modality: PSMA PET/CT | tracer: 18F | view: axial
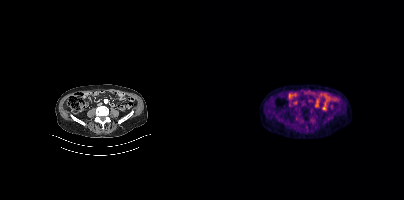
No PSMA-avid tumor lesions on this slice.